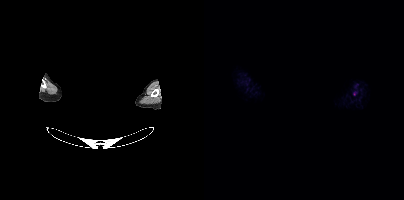
The head region is masked for de-identification. Left: CT. Right: PSMA PET, same axial level, [18F]PSMA-1007 tracer. Slice 373 of 381. This slice has no annotated PSMA-avid lesion.